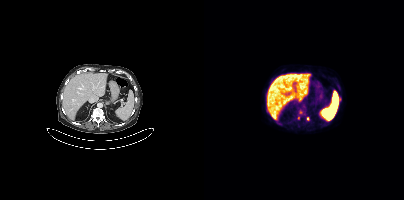
Coordinates are pixels of the whole 404×200 image, on the PET (right) panel. Small PSMA-avid foci (2 to 4 PET voxels across) near (center x, center y): (340, 99); (301, 112); (298, 118); (307, 118).